Technique: Two-panel axial: CT | PSMA PET, 68Ga-PSMA tracer. acquired on GE Discovery 690. PET matrix 256×256, 2.7 mm in-plane voxel size.
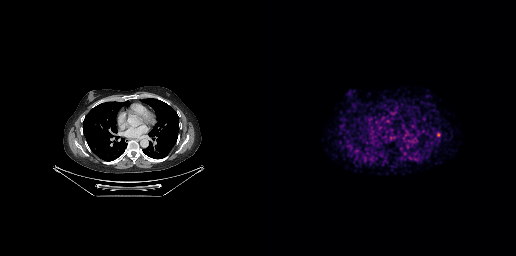
Findings: Coordinates are pixels of the whole 516×256 image, on the PET (right) panel. Small PSMA-avid focus (2 to 4 PET voxels across) near (center x, center y): (438, 134).